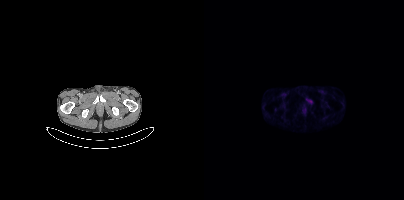
Coordinates are pixels of the whole 404×200 image, on the PET (right) panel. Small PSMA-avid focus (2 to 4 PET voxels across) near (center x, center y): (310, 101).